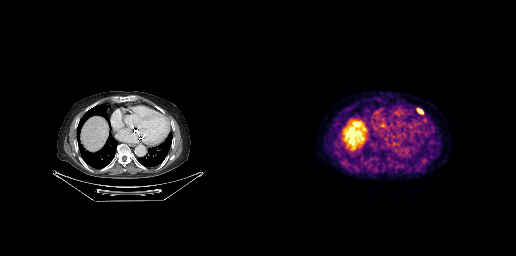
Coordinates are pixels of the whole 516×256 image, on the PET (right) panel. PSMA-avid tumor lesion bounding box (x0,y0,x1,y1): [417,109,422,112].